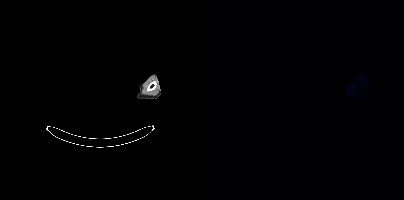
Findings: Negative for PSMA-avid disease on this slice.
Technique: Left: CT. Right: PSMA PET, same axial level, [18F]PSMA-1007 tracer. acquired on Siemens Biograph mCT Flow 20. slice position z = -832 mm.
Note: The face region was removed for patient privacy by blanking a rectangle over the head.